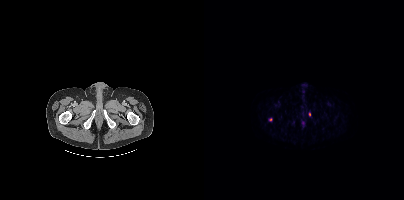
{"image_size":[404,200],"boxes_on":"pet_panel","coord_format":"x0,y0,x1,y1","lesion_bboxes":[],"small_foci_centers":[[309,114],[270,119]],"modality":"PSMA PET/CT","view":"axial","tracer":"[18F]PSMA-1007"}